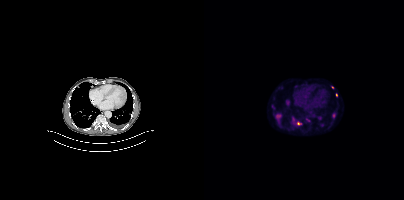
{"image_size":[404,200],"boxes_on":"pet_panel","coord_format":"x0,y0,x1,y1","partial":true,"lesion_bboxes":[[275,113,281,123],[332,113,335,117]],"small_foci_centers":[[297,122],[308,121],[272,106],[293,119],[336,95],[287,102],[332,87]],"modality":"PSMA PET/CT","view":"axial","tracer":"18F-PSMA"}